modality: PSMA PET/CT | tracer: 68Ga-PSMA | view: axial | PET matrix: 200×200 | redaction: face masked with black rectangle
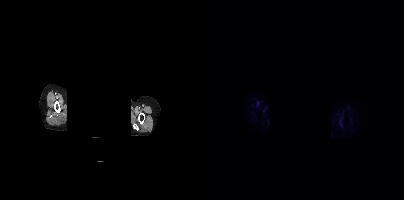
This slice has no annotated PSMA-avid lesion.